- Two-panel axial: CT | PSMA PET, 68Ga tracer
- slice 154 of 195
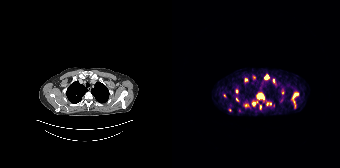
Findings: Coordinates are pixels of the whole 340×168 image, on the PET (right) panel. (showing 14 of 17 foci) PSMA-avid tumor lesion bounding boxes (x0,y0,x1,y1): [257,93,264,99]; [291,93,298,107]; [264,75,269,79]; [273,79,276,85]; [267,102,271,105]; [244,103,248,105]; [236,89,238,93]; [260,105,261,109]. Small PSMA-avid foci (2 to 4 PET voxels across) near (center x, center y): (253, 103); (246, 79); (224, 95); (237, 99); (254, 77); (282, 92).